modality: PSMA PET/CT | tracer: 18F | view: axial
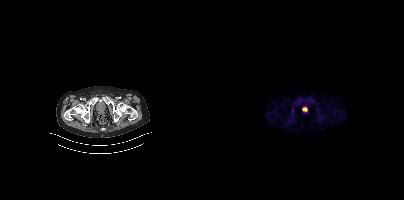
Coordinates are pixels of the whole 404×200 image, on the PET (right) panel. Small PSMA-avid focus (2 to 4 PET voxels across) near (center x, center y): (304, 109).